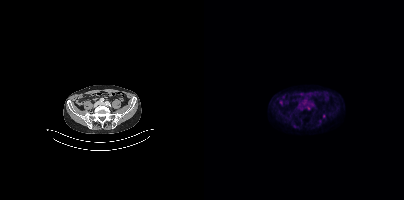
{"modality":"PSMA PET/CT","view":"axial","tracer":"18F-PSMA","image_size":[404,200],"boxes_on":"pet_panel","coord_format":"x0,y0,x1,y1","partial":true,"lesion_bboxes":[[292,123,297,127]],"small_foci_centers":[[324,116]]}